- Two-panel axial: CT | PSMA PET, 18F-PSMA tracer
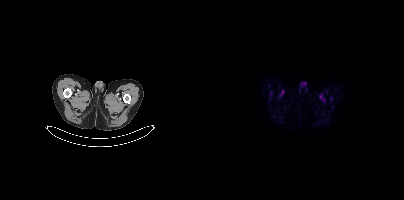
Findings: This slice has no annotated PSMA-avid lesion.